Left: CT. Right: PSMA PET, same axial level, 18F-PSMA tracer. Slice position z = -792 mm. PET matrix 200×200, 4.1 mm in-plane voxel size.
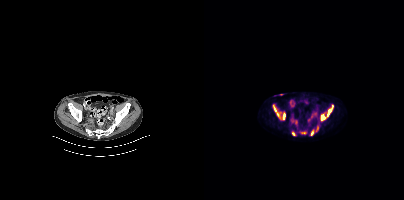
Coordinates are pixels of the whole 404×200 image, on the PET (right) panel. (showing 4 of 5 foci) PSMA-avid tumor lesion bounding boxes (x1, y1, x2, y2): x1=272 y1=104 x2=285 y2=120 | x1=321 y1=105 x2=333 y2=120 | x1=311 y1=131 x2=313 y2=135. Small PSMA-avid focus (2 to 4 PET voxels across) near (center x, center y): (293, 133).